modality: PSMA PET/CT | tracer: 18F | view: axial | PET matrix: 200×200
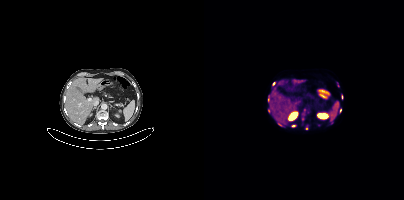
Coordinates are pixels of the whole 404×200 image, on the PET (right) panel. (showing 10 of 13 foci) Small PSMA-avid foci (2 to 4 PET voxels across) near (center x, center y): (269, 98), (273, 83), (279, 124), (318, 125), (293, 125), (306, 128), (340, 110), (338, 85), (303, 114), (268, 110).